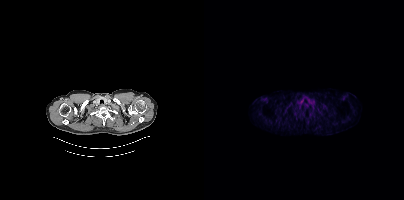
{"image_size":[404,200],"boxes_on":"pet_panel","coord_format":"x0,y0,x1,y1","psma_avid_lesions":false,"modality":"PSMA PET/CT","view":"axial","tracer":"18F-PSMA"}